- Two-panel axial: CT | PSMA PET, [18F]PSMA-1007 tracer
- acquired on Siemens Biograph mCT Flow 20
- slice 68 of 438
- PET matrix 200×200, 4.1 mm in-plane voxel size
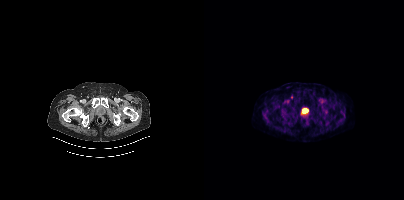
Findings: No tumor lesions annotated on this slice.